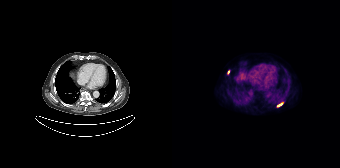
Coordinates are pixels of the whole 340×168 image, on the PET (right) panel. PSMA-avid tumor lesion bounding boxes (x0,y0,x1,y1): [277,102,283,107]; [227,70,229,74].